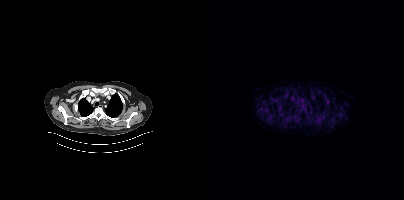
- Left: CT. Right: PSMA PET, same axial level, 18F tracer
- PET matrix 200×200, 4.1 mm in-plane voxel size
Findings: Negative for PSMA-avid disease on this slice.